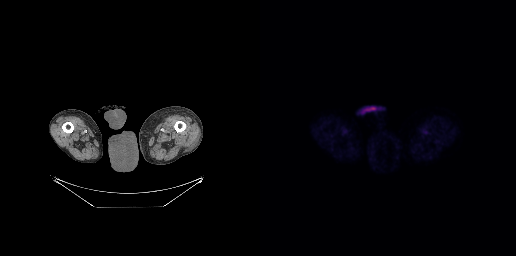
No PSMA-avid tumor lesions on this slice.